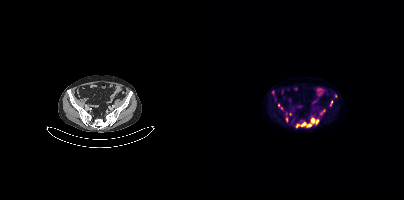
{"modality":"PSMA PET/CT","view":"axial","tracer":"18F-PSMA","image_size":[404,200],"boxes_on":"pet_panel","coord_format":"x0,y0,x1,y1","partial":true,"lesion_bboxes":[[296,118,318,127],[330,100,332,106]],"small_foci_centers":[[278,105],[286,119],[335,96],[272,92],[281,108]]}